Left: CT. Right: PSMA PET, same axial level, 18F tracer. PET matrix 256×256, 2.7 mm in-plane voxel size.
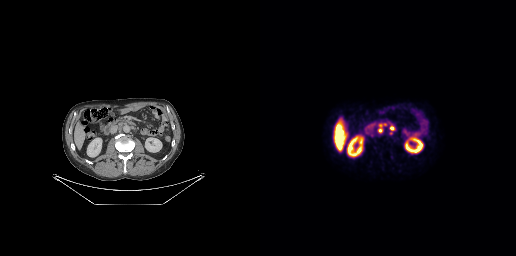
Coordinates are pixels of the whole 516×256 image, on the PET (right) panel. PSMA-avid tumor lesion bounding boxes (partial; 1 more focus not listed):
| # | x0 | y0 | x1 | y1 |
|---|---|---|---|---|
| 1 | 378 | 123 | 386 | 132 |
| 2 | 389 | 125 | 394 | 130 |